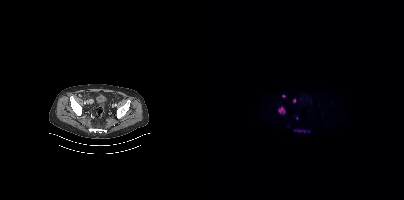
Findings: Coordinates are pixels of the whole 404×200 image, on the PET (right) panel. PSMA-avid tumor lesion bounding boxes (x1, y1, x2, y2): x1=278 y1=107 x2=284 y2=113 / x1=298 y1=130 x2=305 y2=132. Small PSMA-avid foci (2 to 4 PET voxels across) near (center x, center y): (294, 100) / (283, 96) / (297, 118).
Technique: Two-panel axial: CT | PSMA PET, 18F tracer.